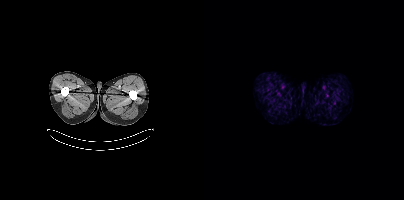
{"image_size":[404,200],"boxes_on":"pet_panel","coord_format":"x0,y0,x1,y1","psma_avid_lesions":false,"modality":"PSMA PET/CT","view":"axial","tracer":"[18F]PSMA-1007"}